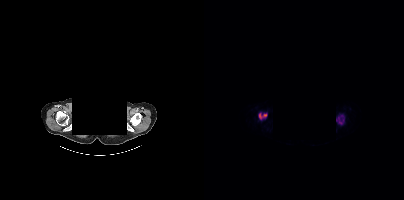
Face de-identified by blanking a block of the head. Left: CT. Right: PSMA PET, same axial level, 18F tracer. Acquired on Siemens Biograph mCT Flow 20.
Coordinates are pixels of the whole 404×200 image, on the PET (right) panel. PSMA-avid tumor lesion bounding boxes:
| # | x0 | y0 | x1 | y1 |
|---|---|---|---|---|
| 1 | 336 | 115 | 344 | 124 |
| 2 | 258 | 113 | 267 | 119 |